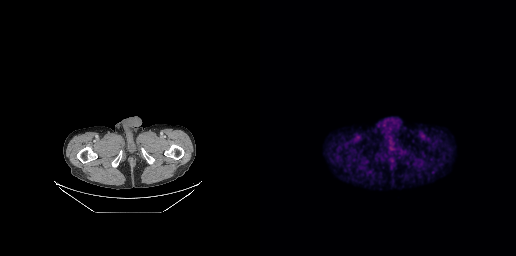
No PSMA-avid tumor lesions on this slice.